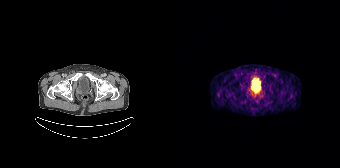
modality: PSMA PET/CT | tracer: [68Ga]Ga-PSMA-11 | view: axial | PET matrix: 168×168
Coordinates are pixels of the whole 340×168 image, on the PET (right) panel. Small PSMA-avid focus (2 to 4 PET voxels across) near (center x, center y): (252, 93).